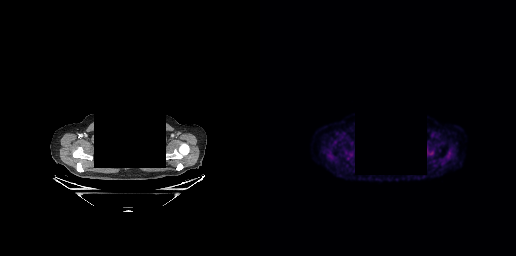
- de-identified by setting a box covering the face to black before release
- Paired axial CT (left) and PSMA PET (right), 18F-PSMA tracer
- slice position z = -107 mm
- PET matrix 256×256, 2.7 mm in-plane voxel size
Findings: No tumor lesions annotated on this slice.